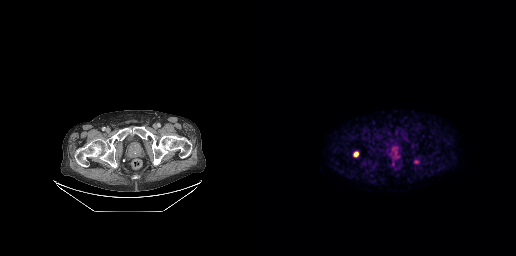
modality: PSMA PET/CT | tracer: [18F]PSMA-1007 | view: axial
Coordinates are pixels of the whole 516×256 image, on the PET (right) panel. PSMA-avid tumor lesion bounding box (x0,y0,x1,y1): [354,152,358,156]. Small PSMA-avid focus (2 to 4 PET voxels across) near (center x, center y): (416, 161).